Technique: Two-panel axial: CT | PSMA PET, 18F-PSMA tracer. acquired on Siemens Biograph mCT Flow 20. slice position z = -1111 mm.
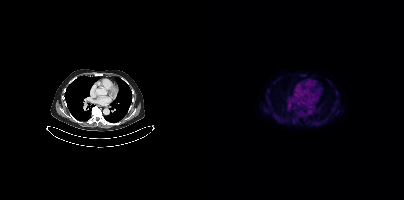
Findings: Coordinates are pixels of the whole 404×200 image, on the PET (right) panel. Small PSMA-avid focus (2 to 4 PET voxels across) near (center x, center y): (289, 105).